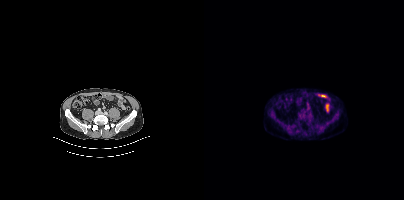
{"image_size":[404,200],"boxes_on":"pet_panel","coord_format":"x0,y0,x1,y1","psma_avid_lesions":false,"modality":"PSMA PET/CT","view":"axial","tracer":"18F-PSMA"}